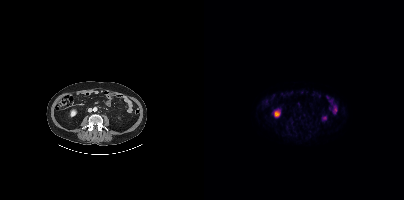
Negative for PSMA-avid disease on this slice.